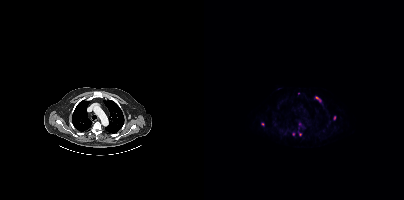
- Paired axial CT (left) and PSMA PET (right), 18F-PSMA tracer
- acquired on Siemens Biograph mCT Flow 20
- slice position z = -480 mm
Findings: Coordinates are pixels of the whole 404×200 image, on the PET (right) panel. (showing 6 of 7 foci) PSMA-avid tumor lesion bounding box (x1, y1, x2, y2): x1=316 y1=97 x2=320 y2=101. Small PSMA-avid foci (2 to 4 PET voxels across) near (center x, center y): (334, 117); (300, 134); (262, 124); (293, 134); (298, 93).